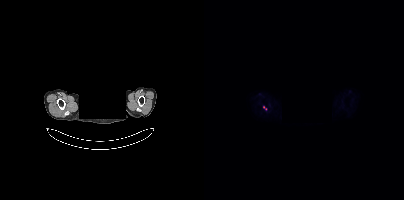
Face de-identified by blanking a block of the head. Left: CT. Right: PSMA PET, same axial level, 18F-PSMA tracer. Acquired on Siemens Biograph mCT Flow 20. Coordinates are pixels of the whole 404×200 image, on the PET (right) panel. Small PSMA-avid focus (2 to 4 PET voxels across) near (center x, center y): (264, 107).